Technique: Left: CT. Right: PSMA PET, same axial level, 18F tracer. acquired on Siemens Biograph mCT Flow 20.
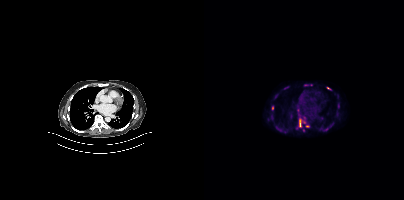
Findings: Coordinates are pixels of the whole 404×200 image, on the PET (right) panel. (showing 6 of 9 foci) PSMA-avid tumor lesion bounding boxes (x0, y0)-(x1, y1): (299, 119)-(301, 127) | (322, 128)-(328, 130) | (327, 87)-(331, 89). Small PSMA-avid foci (2 to 4 PET voxels across) near (center x, center y): (304, 121) | (307, 126) | (272, 107).